Paired axial CT (left) and PSMA PET (right), 18F tracer. Acquired on Siemens Biograph mCT Flow 20. PET matrix 200×200, 4.1 mm in-plane voxel size.
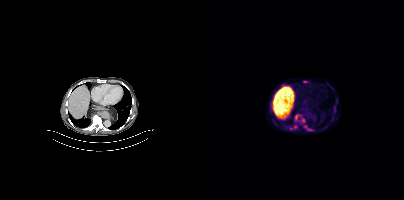
Coordinates are pixels of the whole 404×200 image, on the PET (right) panel. PSMA-avid tumor lesion bounding boxes (partial; 2 more foci not listed):
| # | x0 | y0 | x1 | y1 |
|---|---|---|---|---|
| 1 | 304 | 126 | 314 | 131 |
| 2 | 295 | 115 | 298 | 120 |
| 3 | 334 | 106 | 335 | 110 |
Small PSMA-avid foci (2 to 4 PET voxels across) near (center x, center y): (303, 120); (305, 81); (283, 85); (295, 126).